- Two-panel axial: CT | PSMA PET, 18F-PSMA tracer
- slice position z = 132 mm
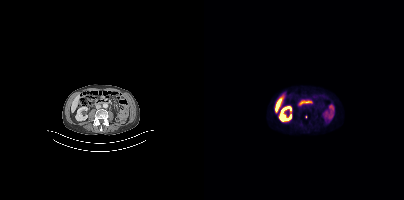
Findings: Only PSMA-avid lesion pieces thinner than 2 PET voxels on this slice (not listed).